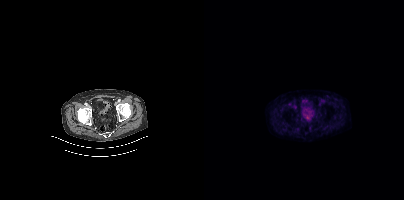
Only PSMA-avid lesion pieces thinner than 2 PET voxels on this slice (not listed).